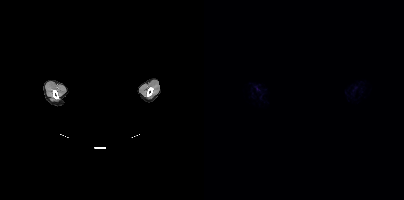
{"image_size":[404,200],"boxes_on":"pet_panel","coord_format":"x0,y0,x1,y1","psma_avid_lesions":false,"redaction":"head region blacked out before release","modality":"PSMA PET/CT","view":"axial","tracer":"[18F]PSMA-1007"}